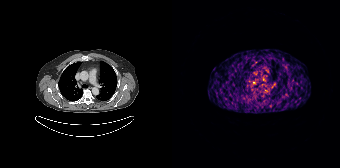
- Two-panel axial: CT | PSMA PET, 68Ga-PSMA tracer
- acquired on Siemens Biograph 64-4R TruePoint
- slice position z = -790 mm
- PET matrix 168×168, 4.1 mm in-plane voxel size
Findings: Coordinates are pixels of the whole 340×168 image, on the PET (right) panel. Small PSMA-avid focus (2 to 4 PET voxels across) near (center x, center y): (254, 82).